modality: PSMA PET/CT | tracer: [68Ga]Ga-PSMA-11 | view: axial | PET matrix: 168×168
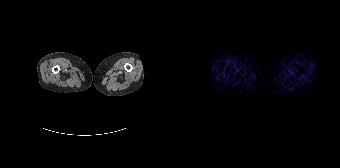
This slice has no annotated PSMA-avid lesion.